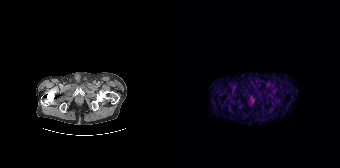
{"modality":"PSMA PET/CT","view":"axial","tracer":"[68Ga]Ga-PSMA-11","image_size":[340,168],"boxes_on":"pet_panel","coord_format":"x0,y0,x1,y1","lesion_bboxes":[],"small_foci_centers":[[249,100]]}